Technique: Two-panel axial: CT | PSMA PET, [18F]PSMA-1007 tracer. acquired on Siemens Biograph mCT Flow 20.
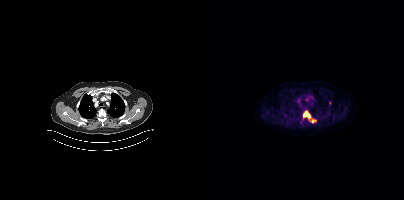
Findings: Coordinates are pixels of the whole 404×200 image, on the PET (right) panel. (showing 2 of 3 foci) PSMA-avid tumor lesion bounding box (x1, y1, x2, y2): x1=303 y1=111 x2=313 y2=122. Small PSMA-avid focus (2 to 4 PET voxels across) near (center x, center y): (329, 103).